Left: CT. Right: PSMA PET, same axial level, 18F-PSMA tracer. Slice 145 of 429. PET matrix 200×200, 4.1 mm in-plane voxel size.
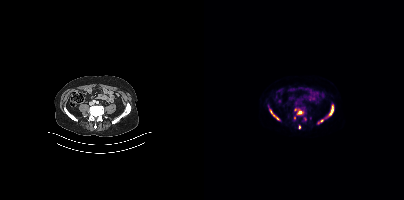
Coordinates are pixels of the whole 404×200 image, on the PET (right) panel. PSMA-avid tumor lesion bounding boxes (x0, y0)-(x1, y1): (329, 105)-(333, 115) | (270, 109)-(279, 120) | (298, 111)-(302, 114). Small PSMA-avid foci (2 to 4 PET voxels across) near (center x, center y): (305, 118) | (299, 127) | (294, 117) | (321, 120).